Left: CT. Right: PSMA PET, same axial level, 18F-PSMA tracer. Slice 263 of 464. PET matrix 200×200, 4.1 mm in-plane voxel size.
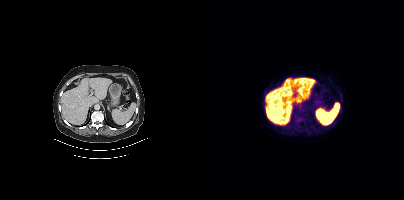
Coordinates are pixels of the whole 404×200 image, on the PET (right) panel. PSMA-avid tumor lesion bounding boxes (partial; 3 more foci not listed):
| # | x0 | y0 | x1 | y1 |
|---|---|---|---|---|
| 1 | 293 | 112 | 304 | 126 |
| 2 | 339 | 93 | 342 | 99 |